modality: PSMA PET/CT | tracer: [18F]PSMA-1007 | view: axial
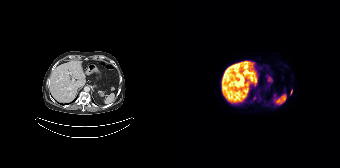
Coordinates are pixels of the whole 340×168 image, on the PET (right) panel. Small PSMA-avid focus (2 to 4 PET voxels across) near (center x, center y): (291, 91).